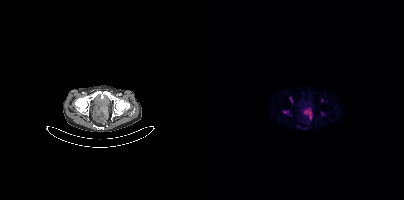
Findings: Only PSMA-avid lesion pieces thinner than 2 PET voxels on this slice (not listed).
- Two-panel axial: CT | PSMA PET, 18F-PSMA tracer
- slice 60 of 354
- PET matrix 200×200, 4.1 mm in-plane voxel size